modality: PSMA PET/CT | tracer: 18F-PSMA | view: axial
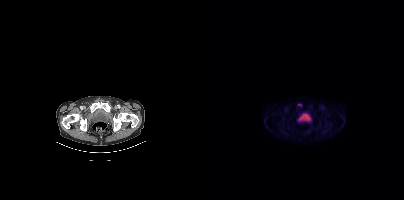
Only PSMA-avid lesion pieces thinner than 2 PET voxels on this slice (not listed).